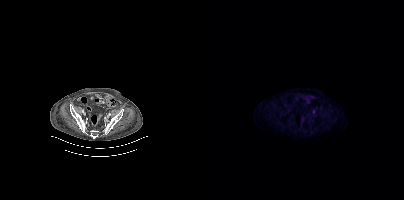
Left: CT. Right: PSMA PET, same axial level, [18F]PSMA-1007 tracer. PET matrix 200×200, 4.1 mm in-plane voxel size. Coordinates are pixels of the whole 404×200 image, on the PET (right) panel. Small PSMA-avid focus (2 to 4 PET voxels across) near (center x, center y): (313, 111).